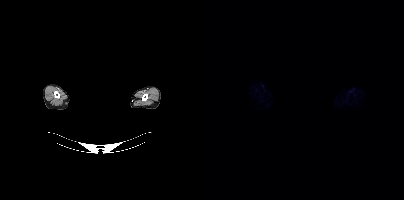
{"modality":"PSMA PET/CT","view":"axial","tracer":"18F","image_size":[404,200],"boxes_on":"pet_panel","coord_format":"x0,y0,x1,y1","redaction":"head region blacked out before release","psma_avid_lesions":false}